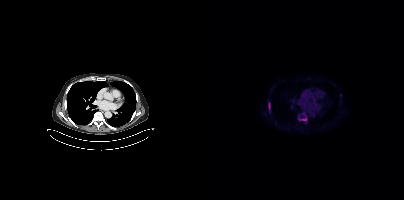
Technique: Two-panel axial: CT | PSMA PET, 18F-PSMA tracer. slice 286 of 431. PET matrix 200×200, 4.1 mm in-plane voxel size.
Findings: Coordinates are pixels of the whole 404×200 image, on the PET (right) panel. (showing 2 of 4 foci) PSMA-avid tumor lesion bounding boxes (x0, y0)-(x1, y1): (268, 102)-(270, 112) / (299, 117)-(306, 120).